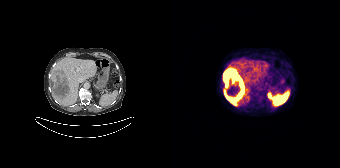
Left: CT. Right: PSMA PET, same axial level, 68Ga-PSMA tracer. Slice position z = -390 mm. Coordinates are pixels of the whole 340×168 image, on the PET (right) panel. PSMA-avid tumor lesion bounding box (x0,y0,x1,y1): [223,69,243,105]. Small PSMA-avid focus (2 to 4 PET voxels across) near (center x, center y): (248, 98).